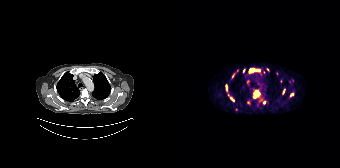
Coordinates are pixels of the whole 340×168 image, on the PET (right) panel. (showing 8 of 10 foci) PSMA-avid tumor lesion bounding boxes (x0,y0,x1,y1): [254,90,259,97]; [249,69,259,72]; [226,85,227,89]; [230,97,234,100]. Small PSMA-avid foci (2 to 4 PET voxels across) near (center x, center y): (267, 69); (233, 75); (283, 91); (292, 94).